Left: CT. Right: PSMA PET, same axial level, [18F]PSMA-1007 tracer. Slice 192 of 389.
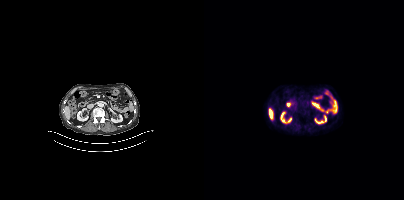
Negative for PSMA-avid disease on this slice.